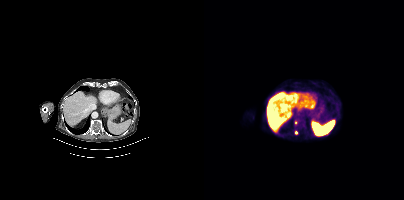
Coordinates are pixels of the whole 404×200 image, on the PET (right) panel. Small PSMA-avid foci (2 to 4 PET voxels across) near (center x, center y): (296, 132) / (296, 122).